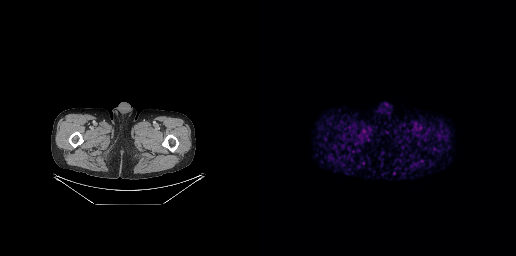
Negative for PSMA-avid disease on this slice.